Paired axial CT (left) and PSMA PET (right), [18F]PSMA-1007 tracer. PET matrix 200×200, 4.1 mm in-plane voxel size.
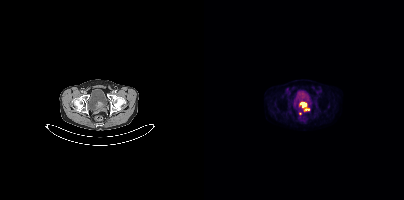
Coordinates are pixels of the whole 404×200 image, on the PET (right) panel. PSMA-avid tumor lesion bounding boxes:
| # | x0 | y0 | x1 | y1 |
|---|---|---|---|---|
| 1 | 299 | 101 | 309 | 111 |
Small PSMA-avid focus (2 to 4 PET voxels across) near (center x, center y): (300, 113).